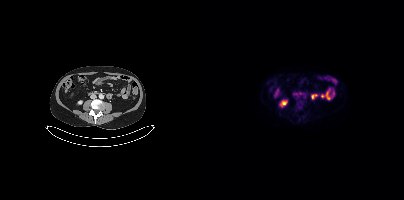
Findings: Negative for PSMA-avid disease on this slice.
- Left: CT. Right: PSMA PET, same axial level, 18F tracer